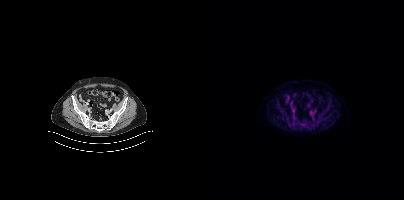
Coordinates are pixels of the whole 404×200 image, on the PET (right) panel. PSMA-avid tumor lesion bounding box (x0,y0,x1,y1): [290,104,295,113].